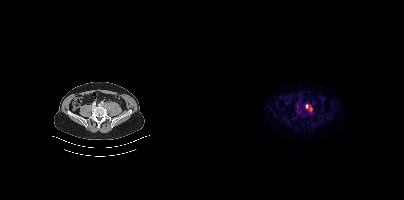
modality: PSMA PET/CT | tracer: [18F]PSMA-1007 | view: axial
Coordinates are pixels of the whole 404×200 image, on the PET (right) panel. PSMA-avid tumor lesion bounding box (x0, y0)-(x1, y1): (306, 104)-(312, 111).